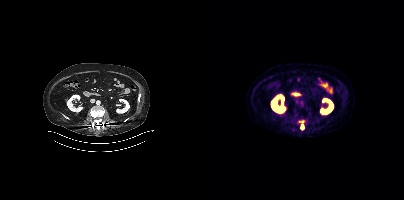
Coordinates are pixels of the whole 404×200 image, on the PET (right) panel. PSMA-avid tumor lesion bounding boxes (x0,y0,x1,y1): [299,120,304,123], [301,125,303,129].